modality: PSMA PET/CT | tracer: [18F]PSMA-1007 | view: axial | PET matrix: 256×256
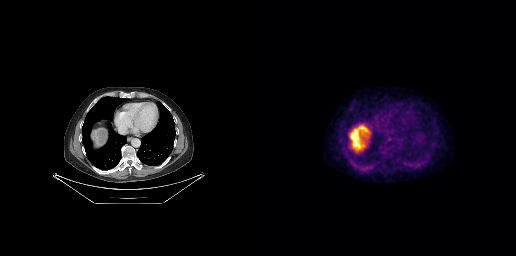
No PSMA-avid tumor lesions on this slice.